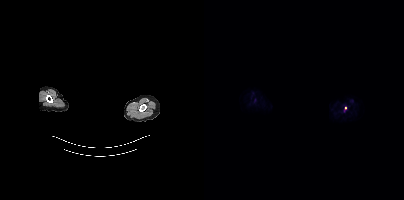
{"image_size":[404,200],"boxes_on":"pet_panel","coord_format":"x0,y0,x1,y1","lesion_bboxes":[],"small_foci_centers":[[345,108]],"modality":"PSMA PET/CT","view":"axial","tracer":"[18F]PSMA-1007","redaction":"head region blacked out before release"}